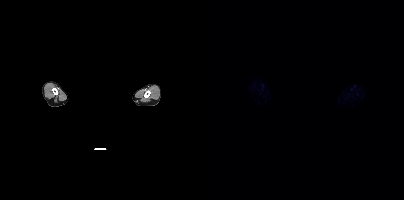
This slice has no annotated PSMA-avid lesion. Paired axial CT (left) and PSMA PET (right), 18F tracer. Slice 413 of 421. PET matrix 200×200, 4.1 mm in-plane voxel size. A rectangular block over the head has been blanked out for de-identification.